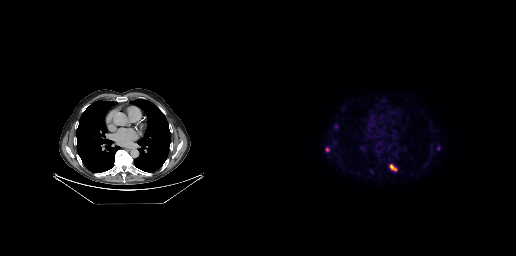
Technique: Two-panel axial: CT | PSMA PET, [18F]PSMA-1007 tracer. PET matrix 256×256, 2.7 mm in-plane voxel size.
Findings: Coordinates are pixels of the whole 516×256 image, on the PET (right) panel. PSMA-avid tumor lesion bounding boxes (x0,y0,x1,y1): [389,164,397,171]; [325,147,329,151]. Small PSMA-avid foci (2 to 4 PET voxels across) near (center x, center y): (336, 126); (438, 148).